Technique: Paired axial CT (left) and PSMA PET (right), 68Ga-PSMA tracer. slice position z = -729 mm. PET matrix 168×168, 4.1 mm in-plane voxel size.
Note: A rectangular region was set to black for de-identification.
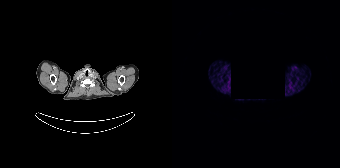
Findings: This slice has no annotated PSMA-avid lesion.